Left: CT. Right: PSMA PET, same axial level, 18F-PSMA tracer. PET matrix 200×200, 4.1 mm in-plane voxel size. Privacy masking over the head, with the pixels inside a rectangle set to black.
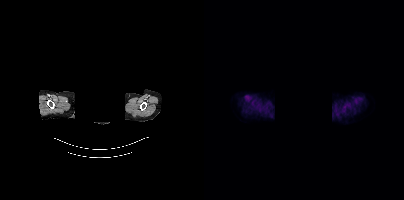
Negative for PSMA-avid disease on this slice.